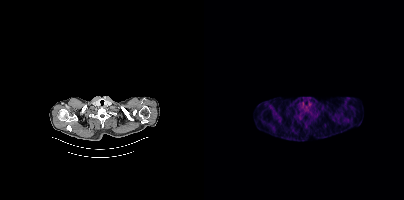
No PSMA-avid tumor lesions on this slice. Two-panel axial: CT | PSMA PET, 18F-PSMA tracer. Acquired on Siemens Biograph mCT Flow 20. Slice 370 of 448.